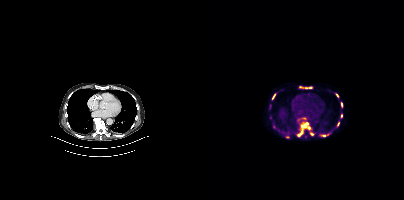
Coordinates are pixels of the whole 404×200 image, on the PET (right) panel. PSMA-avid tumor lesion bounding boxes (x0,y0,x1,y1): [297,122,311,136] [298,85,313,89] [272,93,276,99] [321,134,328,137] [340,102,343,107] [335,93,339,97] [310,132,314,135] [336,121,339,126] [340,114,342,118]. Small PSMA-avid focus (2 to 4 PET voxels across) near (center x, center y): (273, 126).